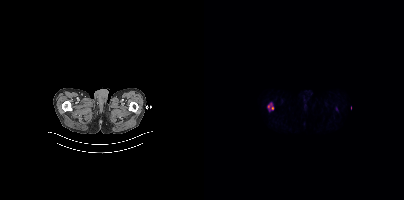
{"modality":"PSMA PET/CT","view":"axial","tracer":"18F","image_size":[404,200],"boxes_on":"pet_panel","coord_format":"x0,y0,x1,y1","lesion_bboxes":[[268,103,273,110]]}